Technique: Two-panel axial: CT | PSMA PET, 68Ga tracer. acquired on GE Discovery 690. slice 168 of 263. PET matrix 256×256, 2.7 mm in-plane voxel size.
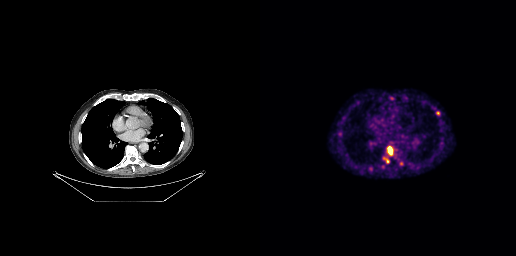
Findings: Coordinates are pixels of the whole 516×256 image, on the PET (right) panel. (showing 5 of 6 foci) PSMA-avid tumor lesion bounding boxes (x0,y0,x1,y1): [388,147,391,153], [369,167,372,171], [399,161,401,165]. Small PSMA-avid foci (2 to 4 PET voxels across) near (center x, center y): (387, 161), (437, 112).